modality: PSMA PET/CT | tracer: 18F-PSMA | view: axial | PET matrix: 168×168 | de-identification: rectangular block over head set to black
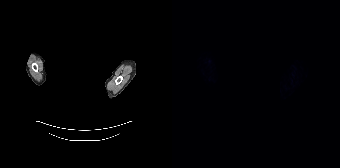
This slice has no annotated PSMA-avid lesion.